- Two-panel axial: CT | PSMA PET, [18F]PSMA-1007 tracer
- acquired on Siemens Biograph mCT Flow 20
- PET matrix 200×200, 4.1 mm in-plane voxel size
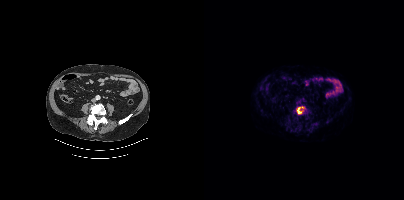
Findings: Coordinates are pixels of the whole 404×200 image, on the PET (right) panel. PSMA-avid tumor lesion bounding box (x0,y0,x1,y1): [296,106,305,114].